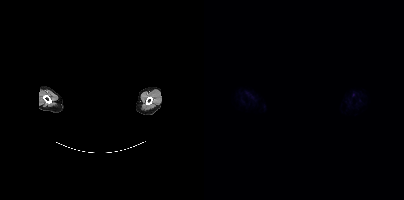
Two-panel axial: CT | PSMA PET, [18F]PSMA-1007 tracer. PET matrix 200×200, 4.1 mm in-plane voxel size. De-identified by setting a box covering the face to black before release. This slice has no annotated PSMA-avid lesion.